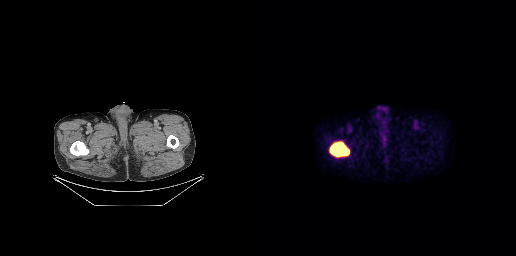
{"modality":"PSMA PET/CT","view":"axial","tracer":"18F","image_size":[516,256],"boxes_on":"pet_panel","coord_format":"x0,y0,x1,y1","lesion_bboxes":[[329,141,350,157]]}